Paired axial CT (left) and PSMA PET (right), [18F]PSMA-1007 tracer. Acquired on Siemens Biograph mCT Flow 20. Slice position z = -76 mm.
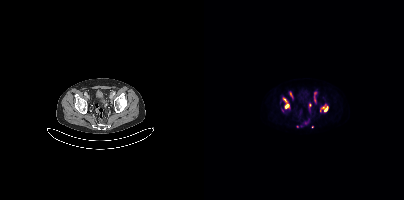
Coordinates are pixels of the whole 404×200 image, on the PET (right) panel. PSMA-avid tumor lesion bounding boxes (partial; 2 more foci not listed):
| # | x0 | y0 | x1 | y1 |
|---|---|---|---|---|
| 1 | 314 | 93 | 316 | 102 |
| 2 | 285 | 104 | 288 | 108 |
| 3 | 324 | 107 | 327 | 111 |
| 4 | 290 | 92 | 292 | 97 |
Small PSMA-avid foci (2 to 4 PET voxels across) near (center x, center y): (284, 99); (309, 105); (324, 106); (297, 126).